modality: PSMA PET/CT | tracer: [68Ga]Ga-PSMA-11 | view: axial | PET matrix: 168×168
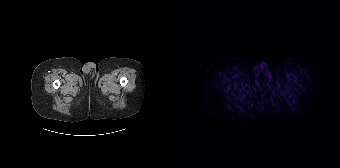
No tumor lesions annotated on this slice.